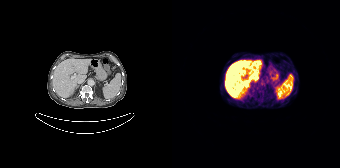
Technique: Left: CT. Right: PSMA PET, same axial level, 68Ga-PSMA tracer. acquired on Siemens Biograph 64-4R TruePoint.
Findings: This slice has no annotated PSMA-avid lesion.